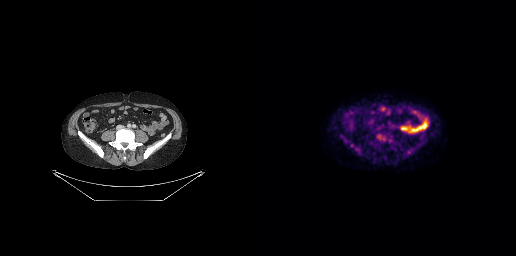
No tumor lesions annotated on this slice.